Technique: Paired axial CT (left) and PSMA PET (right), [68Ga]Ga-PSMA-11 tracer. acquired on Siemens Biograph 64-4R TruePoint.
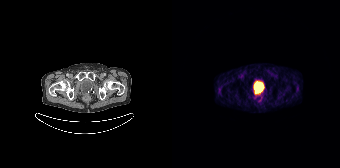
Findings: No tumor lesions annotated on this slice.